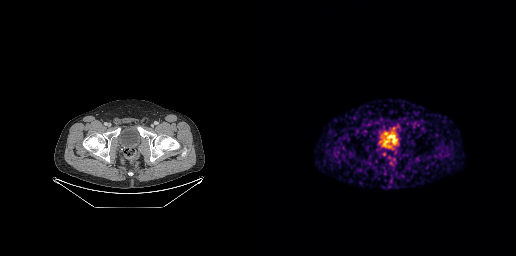
Coordinates are pixels of the whole 516×256 image, on the PET (right) panel. Small PSMA-avid focus (2 to 4 PET voxels across) near (center x, center y): (395, 139).